Technique: Left: CT. Right: PSMA PET, same axial level, 18F tracer. acquired on Siemens Biograph mCT Flow 20.
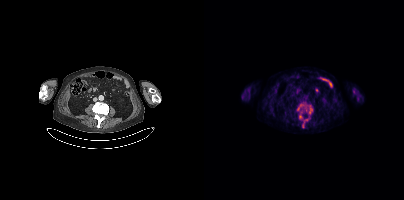
Findings: Coordinates are pixels of the whole 404×200 image, on the PET (right) panel. (showing 3 of 4 foci) PSMA-avid tumor lesion bounding boxes (x1, y1, x2, y2): x1=297 y1=103 x2=312 y2=114; x1=302 y1=119 x2=308 y2=127; x1=299 y1=114 x2=302 y2=119.